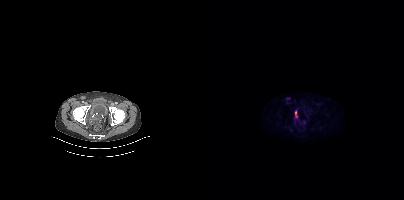
Technique: Left: CT. Right: PSMA PET, same axial level, [18F]PSMA-1007 tracer. slice position z = -1546 mm. PET matrix 200×200, 4.1 mm in-plane voxel size.
Findings: Coordinates are pixels of the whole 404×200 image, on the PET (right) panel. PSMA-avid tumor lesion bounding box (x0,y0,x1,y1): [295,111,297,117]. Small PSMA-avid foci (2 to 4 PET voxels across) near (center x, center y): (304, 122); (288, 98).